Technique: Two-panel axial: CT | PSMA PET, 18F-PSMA tracer. acquired on Siemens Biograph mCT Flow 20. slice position z = -888 mm.
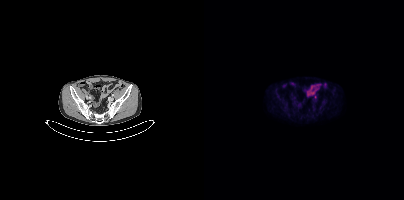
Findings: Only PSMA-avid lesion pieces thinner than 2 PET voxels on this slice (not listed).